Two-panel axial: CT | PSMA PET, 68Ga-PSMA tracer.
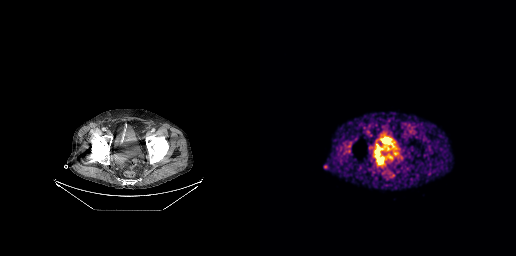
Coordinates are pixels of the whole 516×256 image, on the PET (right) panel. PSMA-avid tumor lesion bounding box (x0,y0,x1,y1): [375,147,389,165].